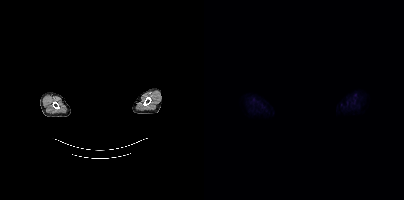
Findings: Negative for PSMA-avid disease on this slice.
Technique: Left: CT. Right: PSMA PET, same axial level, 18F-PSMA tracer. slice 420 of 452.
Note: Facial anatomy redacted by setting a rectangular region of the head to black.